Two-panel axial: CT | PSMA PET, 18F-PSMA tracer. Acquired on Siemens Biograph mCT Flow 20. PET matrix 200×200, 4.1 mm in-plane voxel size.
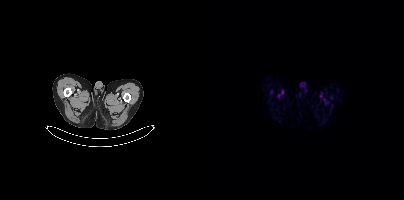
This slice has no annotated PSMA-avid lesion.